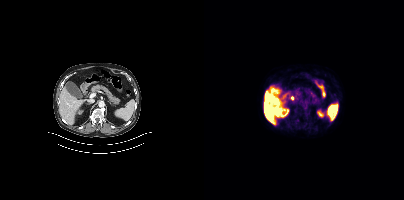
- Left: CT. Right: PSMA PET, same axial level, 18F-PSMA tracer
Findings: No tumor lesions annotated on this slice.